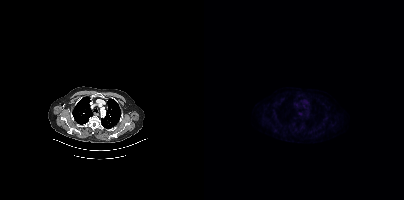
{"modality":"PSMA PET/CT","view":"axial","tracer":"18F","image_size":[404,200],"boxes_on":"pet_panel","coord_format":"x0,y0,x1,y1","psma_avid_lesions":false}